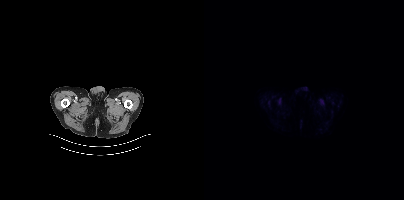
modality: PSMA PET/CT | tracer: 18F-PSMA | view: axial | PET matrix: 200×200
Negative for PSMA-avid disease on this slice.